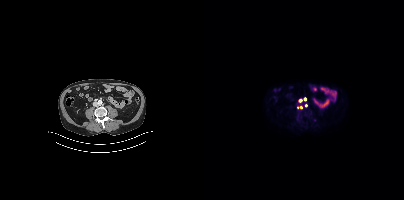
Coordinates are pixels of the whole 404×200 image, on the PET (right) panel. (showing 4 of 5 foci) Small PSMA-avid foci (2 to 4 PET voxels across) near (center x, center y): (304, 99) / (300, 107) / (300, 100) / (297, 107).